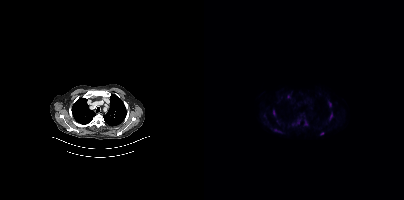
Coordinates are pixels of the whole 404×200 image, on the PET (right) panel. PSMA-avid tumor lesion bounding boxes (x1, y1, x2, y2): x1=329 y1=112 x2=332 y2=119; x1=328 y1=102 x2=331 y2=106; x1=273 y1=110 x2=275 y2=115; x1=274 y1=129 x2=281 y2=132; x1=300 y1=112 x2=304 y2=114; x1=305 y1=121 x2=307 y2=125. Small PSMA-avid foci (2 to 4 PET voxels across) near (center x, center y): (298, 121); (321, 133); (288, 96); (299, 104); (292, 124).